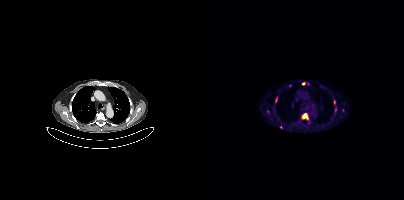
{"image_size":[404,200],"boxes_on":"pet_panel","coord_format":"x0,y0,x1,y1","partial":true,"lesion_bboxes":[[302,113,308,119],[275,97,277,102]],"small_foci_centers":[[303,83],[334,101],[335,110],[280,127]],"modality":"PSMA PET/CT","view":"axial","tracer":"18F-PSMA"}